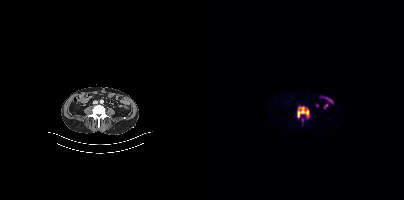
Coordinates are pixels of the whole 404×200 image, on the PET (right) panel. PSMA-avid tumor lesion bounding box (x0,y0,x1,y1): [297,106,309,118]. Small PSMA-avid focus (2 to 4 PET voxels across) near (center x, center y): (302, 120). Paired axial CT (left) and PSMA PET (right), 18F tracer.